Technique: Left: CT. Right: PSMA PET, same axial level, [18F]PSMA-1007 tracer. acquired on Siemens Biograph mCT Flow 20. PET matrix 200×200, 4.1 mm in-plane voxel size.
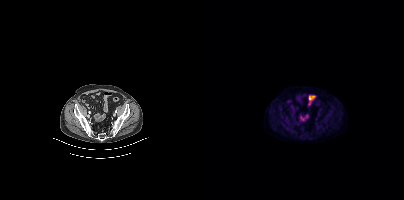
Findings: Negative for PSMA-avid disease on this slice.